Technique: Two-panel axial: CT | PSMA PET, 18F tracer. slice 308 of 442.
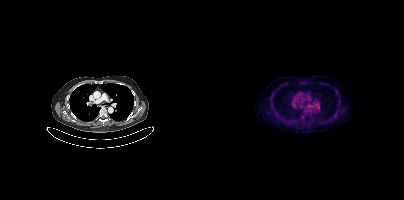
Findings: No tumor lesions annotated on this slice.